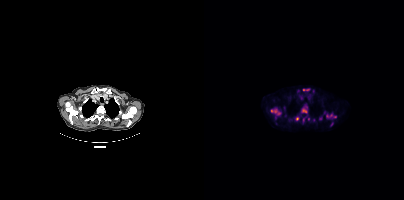
Coordinates are pixels of the whole 404×200 image, on the PET (right) panel. (showing 7 of 10 foci) PSMA-avid tumor lesion bounding boxes (x0,y0,x1,y1): [270,108,281,115] [326,114,336,117] [303,89,309,90] [302,109,306,112]. Small PSMA-avid foci (2 to 4 PET voxels across) near (center x, center y): (297, 118) (320, 118) (331, 124).